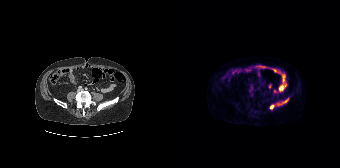
modality: PSMA PET/CT | tracer: [18F]PSMA-1007 | view: axial | PET matrix: 168×168
Coordinates are pixels of the whole 340×168 image, on the PET (right) panel. PSMA-avid tumor lesion bounding box (x0,y0,x1,y1): [276,98,289,105]. Small PSMA-avid focus (2 to 4 PET voxels across) near (center x, center y): (271, 106).